modality: PSMA PET/CT | tracer: 18F | view: axial | PET matrix: 200×200
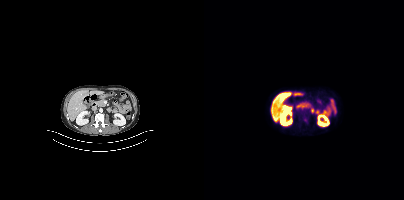
Negative for PSMA-avid disease on this slice.